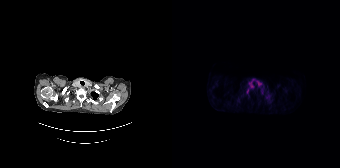
{"image_size":[340,168],"boxes_on":"pet_panel","coord_format":"x0,y0,x1,y1","lesion_bboxes":[[246,89,249,93]],"modality":"PSMA PET/CT","view":"axial","tracer":"[18F]PSMA-1007"}